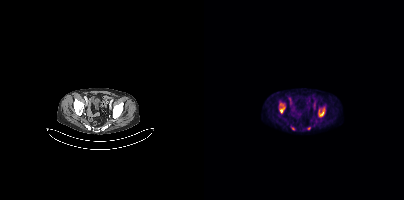
Paired axial CT (left) and PSMA PET (right), 18F tracer. Acquired on Siemens Biograph mCT Flow 20. Slice position z = -872 mm. PET matrix 200×200, 4.1 mm in-plane voxel size. Coordinates are pixels of the whole 404×200 image, on the PET (right) panel. (showing 3 of 4 foci) PSMA-avid tumor lesion bounding boxes (x0,y0,x1,y1): [319,107,325,116]; [279,103,285,113]. Small PSMA-avid focus (2 to 4 PET voxels across) near (center x, center y): (293, 128).